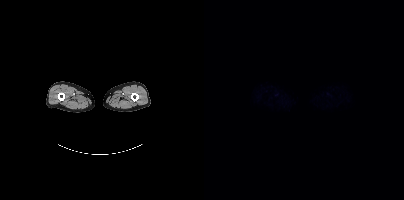
No PSMA-avid tumor lesions on this slice.
modality: PSMA PET/CT | tracer: 18F-PSMA | view: axial